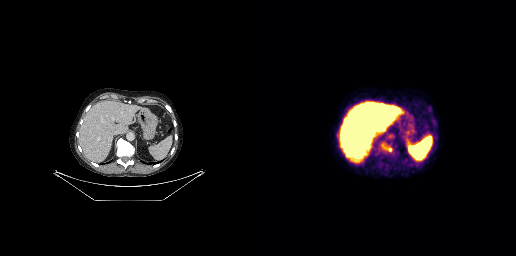
Paired axial CT (left) and PSMA PET (right), 18F tracer. Acquired on GE Discovery 690. Slice position z = -400 mm. Coordinates are pixels of the whole 516×256 image, on the PET (right) panel. Small PSMA-avid focus (2 to 4 PET voxels across) near (center x, center y): (389, 149).